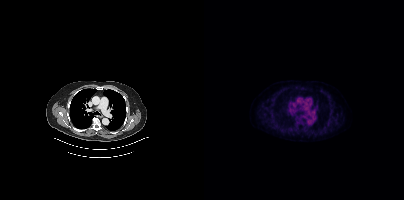
Technique: Paired axial CT (left) and PSMA PET (right), 18F-PSMA tracer.
Findings: No PSMA-avid tumor lesions on this slice.